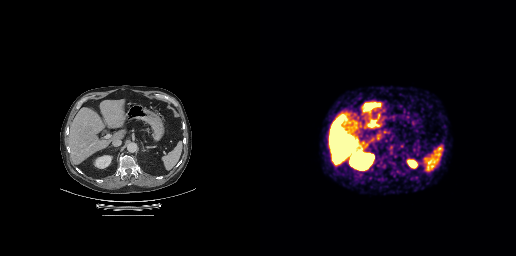
Technique: Paired axial CT (left) and PSMA PET (right), 18F-PSMA tracer. acquired on GE Discovery 690. PET matrix 256×256, 2.7 mm in-plane voxel size.
Findings: Negative for PSMA-avid disease on this slice.